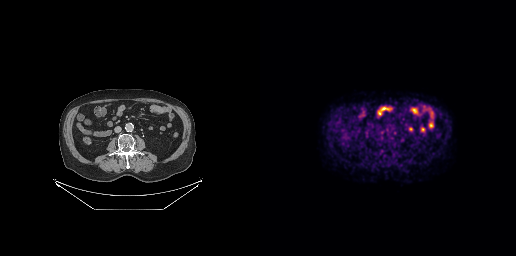
Findings: This slice has no annotated PSMA-avid lesion.
Technique: Paired axial CT (left) and PSMA PET (right), [18F]PSMA-1007 tracer. slice position z = -495 mm.